Two-panel axial: CT | PSMA PET, 18F tracer. PET matrix 200×200, 4.1 mm in-plane voxel size.
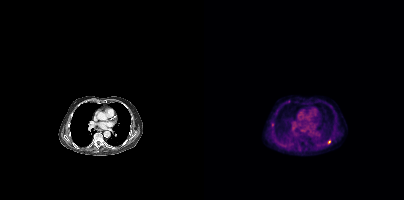
Coordinates are pixels of the whole 404×200 image, on the PET (right) panel. Small PSMA-avid foci (2 to 4 PET voxels across) near (center x, center y): (329, 141) | (272, 124).